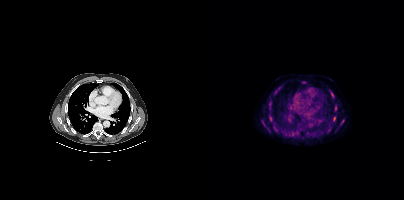
Coordinates are pixels of the whole 404×200 image, on the PET (right) panel. (showing 9 of 10 foci) PSMA-avid tumor lesion bounding boxes (x0, y0)-(x1, y1): (340, 119)-(344, 125) / (331, 94)-(334, 98) / (333, 116)-(335, 121). Small PSMA-avid foci (2 to 4 PET voxels across) near (center x, center y): (275, 91) / (303, 82) / (274, 126) / (279, 87) / (264, 125) / (335, 104).